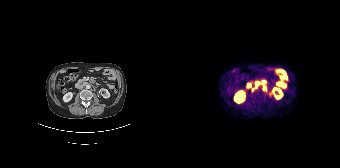
{"modality":"PSMA PET/CT","view":"axial","tracer":"68Ga-PSMA","image_size":[340,168],"boxes_on":"pet_panel","coord_format":"x0,y0,x1,y1","lesion_bboxes":[[255,82,259,86],[252,88,256,91]]}